- Left: CT. Right: PSMA PET, same axial level, [68Ga]Ga-PSMA-11 tracer
- acquired on GE Discovery 690
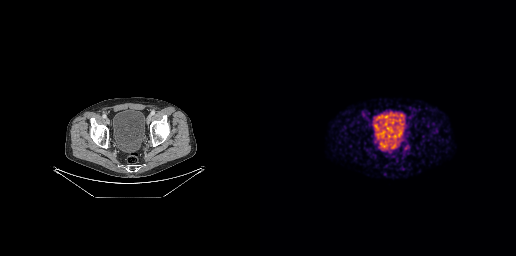
Findings: Negative for PSMA-avid disease on this slice.